De-identified by setting a rectangular region to black.
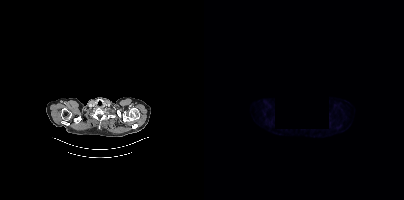
No PSMA-avid tumor lesions on this slice.